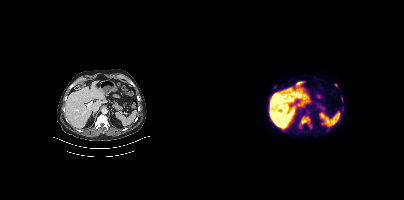
Coordinates are pixels of the whole 404×200 image, on the PET (right) panel. (showing 4 of 5 foci) PSMA-avid tumor lesion bounding boxes (x0,y0,x1,y1): [299,116,312,129]; [342,107,343,111]. Small PSMA-avid foci (2 to 4 PET voxels across) near (center x, center y): (336, 85); (274, 86).